modality: PSMA PET/CT | tracer: 18F-PSMA | view: axial | PET matrix: 200×200
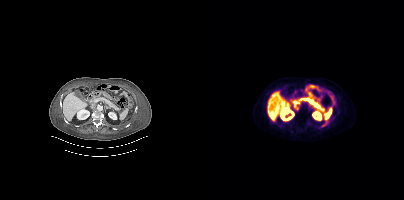
No tumor lesions annotated on this slice.